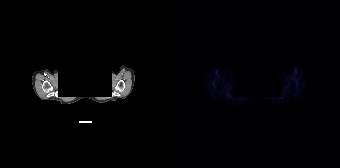
Privacy masking over the head, with the pixels inside a rectangle set to black.
Negative for PSMA-avid disease on this slice.